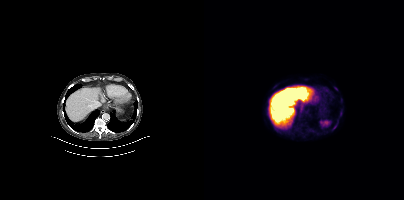
{"modality":"PSMA PET/CT","view":"axial","tracer":"18F-PSMA","image_size":[404,200],"boxes_on":"pet_panel","coord_format":"x0,y0,x1,y1","lesion_bboxes":[[332,126,335,130]],"small_foci_centers":[[340,113]]}